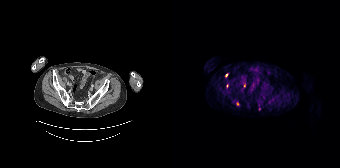
{"image_size":[340,168],"boxes_on":"pet_panel","coord_format":"x0,y0,x1,y1","partial":true,"lesion_bboxes":[],"small_foci_centers":[[226,75],[227,85],[244,85]],"modality":"PSMA PET/CT","view":"axial","tracer":"68Ga-PSMA"}